Paired axial CT (left) and PSMA PET (right), 18F tracer. Slice 143 of 395. PET matrix 200×200, 4.1 mm in-plane voxel size.
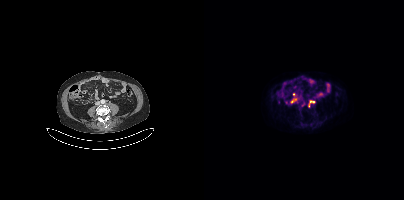
Coordinates are pixels of the whole 404×200 image, on the PET (right) panel. (showing 2 of 3 foci) PSMA-avid tumor lesion bounding box (x0, y0)-(x1, y1): (309, 101)-(314, 106). Small PSMA-avid focus (2 to 4 PET voxels across) near (center x, center y): (292, 101).